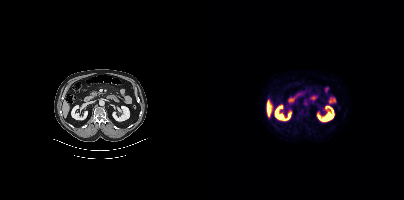
Two-panel axial: CT | PSMA PET, [18F]PSMA-1007 tracer. Slice position z = -1213 mm. PET matrix 200×200, 4.1 mm in-plane voxel size. No PSMA-avid tumor lesions on this slice.